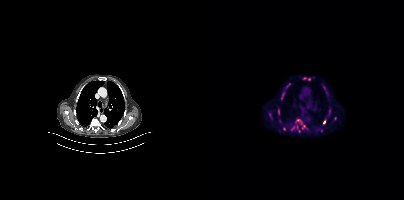
Coordinates are pixels of the whole 404×200 image, on the PET (right) panel. (showing 8 of 11 foci) PSMA-avid tumor lesion bounding boxes (x0,y0,x1,y1): [291,118,308,132] [268,112,272,119] [323,118,326,124] [286,83,291,87] [278,108,279,115] [329,110,330,114]. Small PSMA-avid foci (2 to 4 PET voxels across) near (center x, center y): (304, 78) (309, 79). Two-panel axial: CT | PSMA PET, 18F tracer. Acquired on Siemens Biograph mCT Flow 20. PET matrix 200×200, 4.1 mm in-plane voxel size.